Two-panel axial: CT | PSMA PET, [18F]PSMA-1007 tracer. Slice position z = -1550 mm.
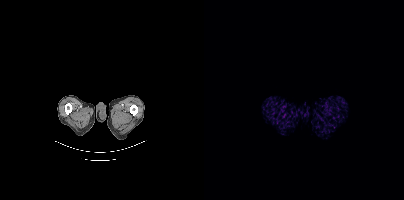
This slice has no annotated PSMA-avid lesion.